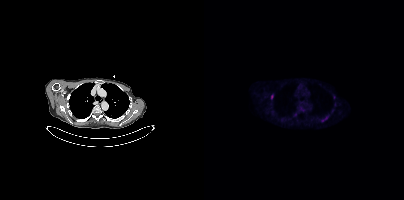
Findings: Coordinates are pixels of the whole 404×200 image, on the PET (right) panel. PSMA-avid tumor lesion bounding box (x1, y1, x2, y2): x1=321 y1=115 x2=328 y2=122. Small PSMA-avid focus (2 to 4 PET voxels across) near (center x, center y): (272, 96).
Technique: Two-panel axial: CT | PSMA PET, 18F-PSMA tracer.